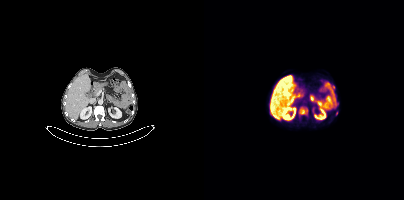
- Left: CT. Right: PSMA PET, same axial level, 18F-PSMA tracer
- slice position z = -1232 mm
- PET matrix 200×200, 4.1 mm in-plane voxel size
Findings: Coordinates are pixels of the whole 404×200 image, on the PET (right) panel. PSMA-avid tumor lesion bounding box (x0, y0)-(x1, y1): (300, 108)-(307, 114).